Technique: Two-panel axial: CT | PSMA PET, 18F-PSMA tracer.
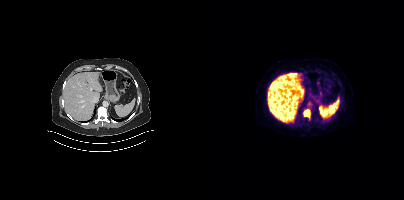
Findings: Coordinates are pixels of the whole 404×200 image, on the PET (right) panel. PSMA-avid tumor lesion bounding box (x0,y0,x1,y1): [303,109,310,118].